modality: PSMA PET/CT | tracer: 18F-PSMA | view: axial
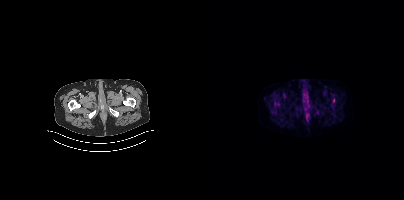
Coordinates are pixels of the whole 404×200 image, on the PET (right) panel. PSMA-avid tumor lesion bounding box (x1, y1, x2, y2): x1=333 y1=98 x2=335 y2=102.